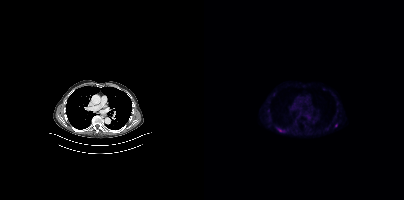
Coordinates are pixels of the whole 404×200 image, on the PET (right) panel. PSMA-avid tumor lesion bounding box (x0,y0,x1,y1): [278,129,284,131]. Small PSMA-avid focus (2 to 4 PET voxels across) near (center x, center y): (336, 125). Paired axial CT (left) and PSMA PET (right), [18F]PSMA-1007 tracer. Acquired on Siemens Biograph mCT Flow 20. Slice position z = -522 mm. PET matrix 200×200, 4.1 mm in-plane voxel size.